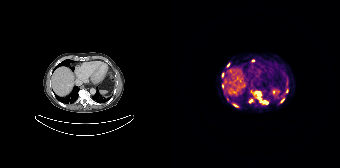
{"image_size":[340,168],"boxes_on":"pet_panel","coord_format":"x0,y0,x1,y1","partial":true,"lesion_bboxes":[],"small_foci_centers":[[259,93],[259,99],[265,102],[282,100],[235,105],[222,74],[286,91],[222,86],[252,60],[228,64]],"modality":"PSMA PET/CT","view":"axial","tracer":"68Ga-PSMA"}